Technique: Two-panel axial: CT | PSMA PET, 18F tracer.
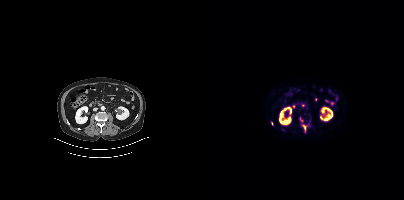
Findings: Coordinates are pixels of the whole 404×200 image, on the PET (right) panel. (showing 1 of 2 foci) PSMA-avid tumor lesion bounding box (x0,y0,x1,y1): [303,125,306,132].